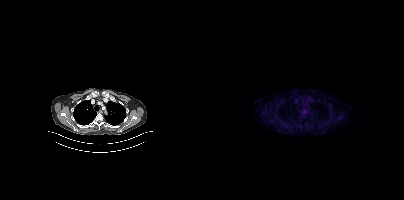
Coordinates are pixels of the whole 404×200 image, on the PET (right) panel. Small PSMA-avid focus (2 to 4 PET voxels across) near (center x, center y): (339, 117).
modality: PSMA PET/CT | tracer: [18F]PSMA-1007 | view: axial